- Paired axial CT (left) and PSMA PET (right), [18F]PSMA-1007 tracer
- acquired on Siemens Biograph mCT Flow 20
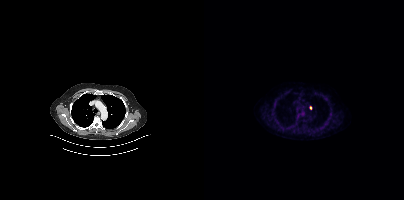
Findings: Coordinates are pixels of the whole 404×200 image, on the PET (right) panel. Small PSMA-avid focus (2 to 4 PET voxels across) near (center x, center y): (310, 107).